- Left: CT. Right: PSMA PET, same axial level, 18F-PSMA tracer
- slice position z = -514 mm
- PET matrix 200×200, 4.1 mm in-plane voxel size
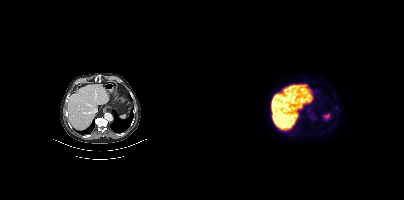
Findings: Negative for PSMA-avid disease on this slice.